A rectangle over the head was blacked out to remove identifiable facial features.
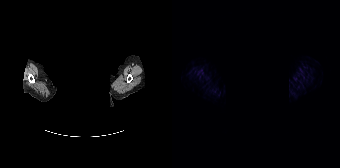
Negative for PSMA-avid disease on this slice.